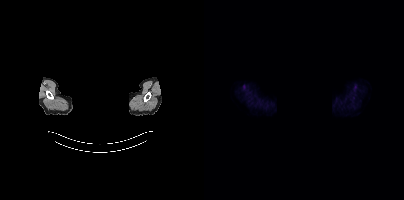
Two-panel axial: CT | PSMA PET, 18F tracer. Acquired on Siemens Biograph mCT Flow 20. PET matrix 200×200, 4.1 mm in-plane voxel size. The face region was removed for patient privacy by blanking a rectangle over the head. This slice has no annotated PSMA-avid lesion.